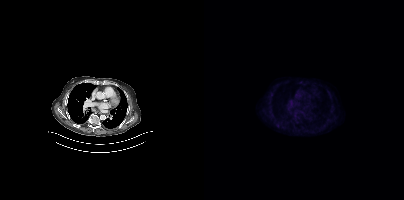
Only PSMA-avid lesion pieces thinner than 2 PET voxels on this slice (not listed).